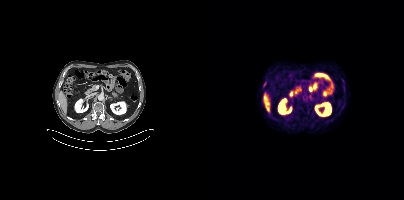
modality: PSMA PET/CT | tracer: [18F]PSMA-1007 | view: axial
Coordinates are pixels of the whole 404×200 image, on the PET (right) panel. Small PSMA-avid focus (2 to 4 PET voxels across) near (center x, center y): (342, 80).